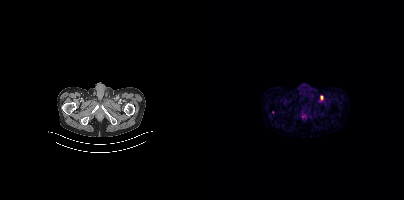
Coordinates are pixels of the whole 404×200 image, on the PET (right) panel. Small PSMA-avid focus (2 to 4 PET voxels across) near (center x, center y): (321, 97).